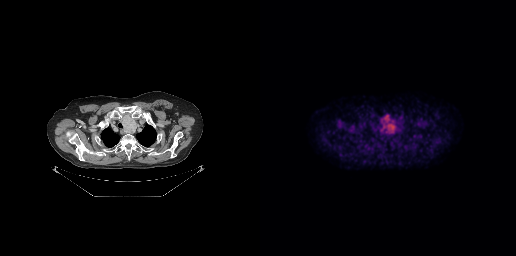
Coordinates are pixels of the whole 516×256 image, on the PET (right) panel. PSMA-avid tumor lesion bounding box (x1, y1, x2, y2): x1=380 y1=114 x2=396 y2=133.